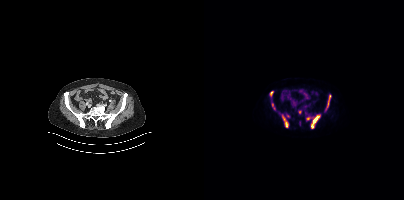
Technique: Left: CT. Right: PSMA PET, same axial level, 18F tracer. slice position z = -1368 mm.
Findings: Coordinates are pixels of the whole 404×200 image, on the PET (right) panel. (showing 7 of 10 foci) PSMA-avid tumor lesion bounding boxes (x0, y0)-(x1, y1): (311, 115)-(319, 128); (282, 115)-(288, 127); (270, 91)-(272, 96); (329, 95)-(330, 99). Small PSMA-avid foci (2 to 4 PET voxels across) near (center x, center y): (272, 104); (287, 115); (307, 118).